modality: PSMA PET/CT | tracer: 18F-PSMA | view: axial
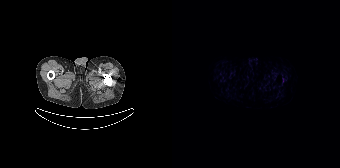
Only PSMA-avid lesion pieces thinner than 2 PET voxels on this slice (not listed).